Paired axial CT (left) and PSMA PET (right), 68Ga tracer. Slice position z = -506 mm. PET matrix 200×200, 4.1 mm in-plane voxel size.
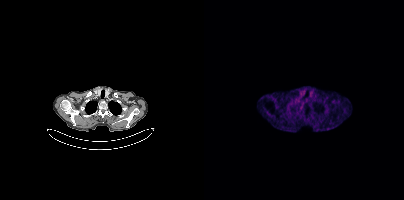
No tumor lesions annotated on this slice.